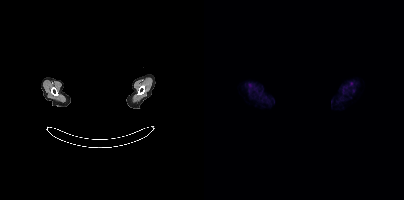
This slice has no annotated PSMA-avid lesion.
Privacy masking over the head, with the pixels inside a rectangle set to black.